Left: CT. Right: PSMA PET, same axial level, 18F-PSMA tracer. Slice 28 of 415.
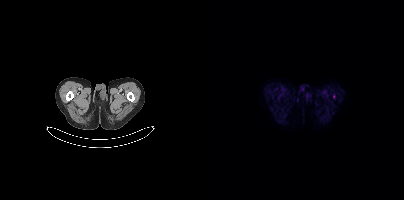
Negative for PSMA-avid disease on this slice.